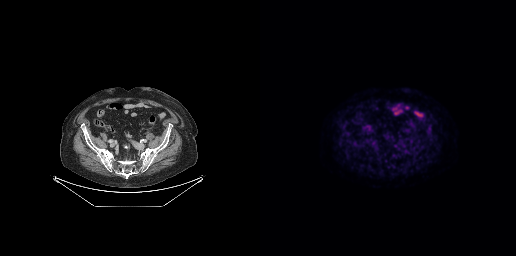
Left: CT. Right: PSMA PET, same axial level, [18F]PSMA-1007 tracer. PET matrix 256×256, 2.7 mm in-plane voxel size. No PSMA-avid tumor lesions on this slice.